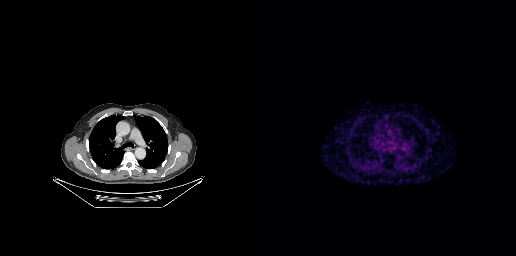
Findings: No tumor lesions annotated on this slice.
Technique: Left: CT. Right: PSMA PET, same axial level, [68Ga]Ga-PSMA-11 tracer. slice 166 of 227.